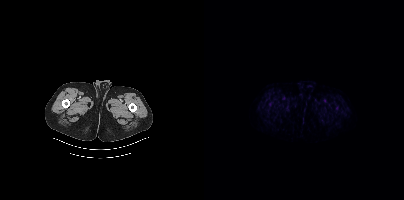
{"modality":"PSMA PET/CT","view":"axial","tracer":"18F-PSMA","image_size":[404,200],"boxes_on":"pet_panel","coord_format":"x0,y0,x1,y1","psma_avid_lesions":false}